Paired axial CT (left) and PSMA PET (right), [18F]PSMA-1007 tracer. Slice position z = -62 mm. PET matrix 200×200, 4.1 mm in-plane voxel size.
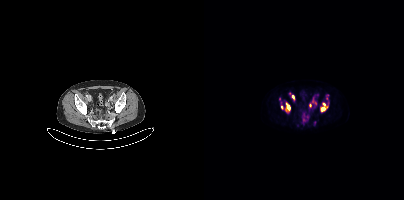
Coordinates are pixels of the whole 404×200 image, on the PET (right) panel. PSMA-avid tumor lesion bounding boxes (partial; 3 more foci not listed):
| # | x0 | y0 | x1 | y1 |
|---|---|---|---|---|
| 1 | 285 | 102 | 290 | 112 |
| 2 | 321 | 103 | 325 | 110 |
| 3 | 291 | 95 | 295 | 100 |
| 4 | 312 | 100 | 316 | 105 |
| 5 | 281 | 102 | 282 | 108 |
Small PSMA-avid foci (2 to 4 PET voxels across) near (center x, center y): (310, 105); (326, 98); (303, 119).